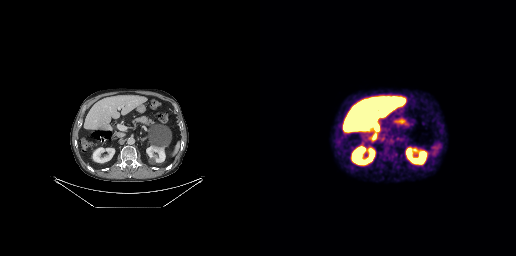
Left: CT. Right: PSMA PET, same axial level, [18F]PSMA-1007 tracer. PET matrix 256×256, 2.7 mm in-plane voxel size. No tumor lesions annotated on this slice.